- Two-panel axial: CT | PSMA PET, [18F]PSMA-1007 tracer
- slice 358 of 423
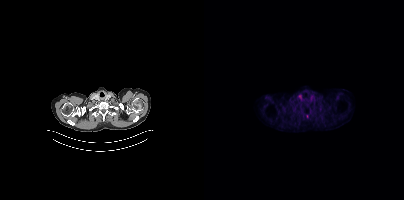
Findings: Only PSMA-avid lesion pieces thinner than 2 PET voxels on this slice (not listed).